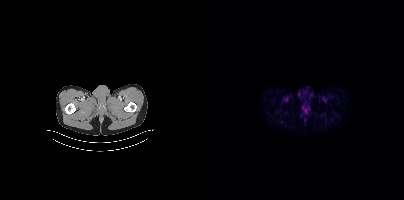
No PSMA-avid tumor lesions on this slice.
modality: PSMA PET/CT | tracer: 18F-PSMA | view: axial